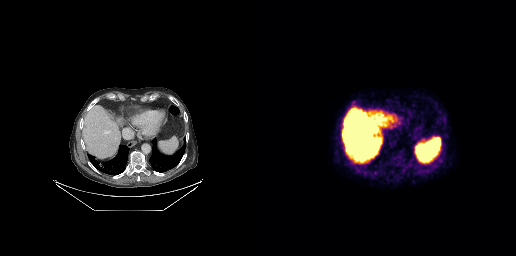
Two-panel axial: CT | PSMA PET, 18F-PSMA tracer. PET matrix 256×256, 2.7 mm in-plane voxel size. No PSMA-avid tumor lesions on this slice.